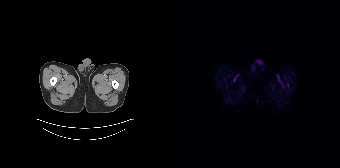
Left: CT. Right: PSMA PET, same axial level, [18F]PSMA-1007 tracer. Acquired on Siemens Biograph 64-4R TruePoint. PET matrix 168×168, 4.1 mm in-plane voxel size. No PSMA-avid tumor lesions on this slice.